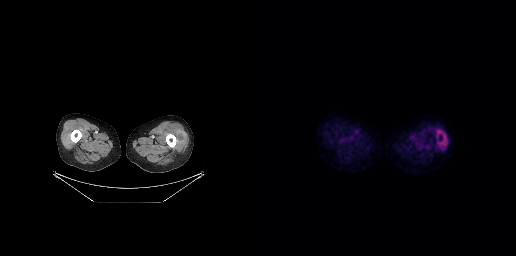
Findings: No tumor lesions annotated on this slice.
Technique: Left: CT. Right: PSMA PET, same axial level, 18F tracer. slice position z = -795 mm.